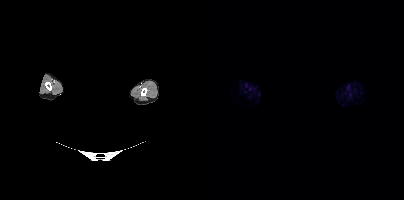
{"modality":"PSMA PET/CT","view":"axial","tracer":"[18F]PSMA-1007","image_size":[404,200],"boxes_on":"pet_panel","coord_format":"x0,y0,x1,y1","psma_avid_lesions":false,"redaction":"head region blanked (face removed)"}